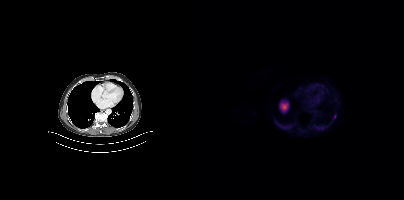
- Two-panel axial: CT | PSMA PET, 18F tracer
- slice 271 of 425
- PET matrix 200×200, 4.1 mm in-plane voxel size
Findings: Coordinates are pixels of the whole 404×200 image, on the PET (right) panel. Small PSMA-avid focus (2 to 4 PET voxels across) near (center x, center y): (335, 116).